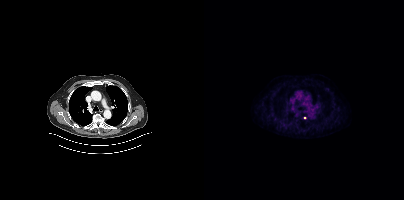
Paired axial CT (left) and PSMA PET (right), 18F-PSMA tracer. Acquired on Siemens Biograph mCT Flow 20. PET matrix 200×200, 4.1 mm in-plane voxel size. Coordinates are pixels of the whole 404×200 image, on the PET (right) panel. Small PSMA-avid focus (2 to 4 PET voxels across) near (center x, center y): (305, 117).